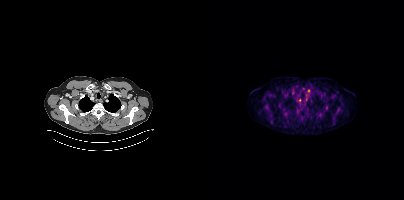
Coordinates are pixels of the whole 404×200 image, on the PET (right) panel. Small PSMA-avid foci (2 to 4 PET voxels across) near (center x, center y): (306, 95) / (308, 90) / (299, 99).